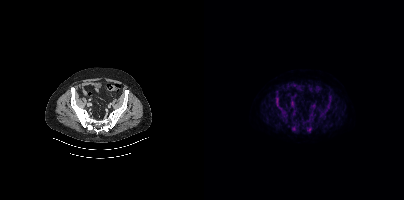
Coordinates are pixels of the whole 404×200 image, on the PET (right) panel. PSMA-avid tumor lesion bounding boxes (x0,y0,x1,y1): [291,120,297,131]; [281,109,287,121]; [307,126,312,132]; [328,96,332,101]; [323,108,327,113]; [275,98,278,103]; [309,118,313,122]. Small PSMA-avid foci (2 to 4 PET voxels across) near (center x, center y): (329, 104); (278, 107).